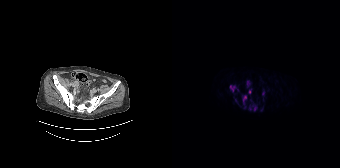
modality: PSMA PET/CT | tracer: [18F]PSMA-1007 | view: axial
Coordinates are pixels of the whole 340×168 image, on the PET (right) panel. (showing 7 of 9 foci) PSMA-avid tumor lesion bounding boxes (x1, y1, x2, y2): x1=230 y1=85 x2=236 y2=92 | x1=243 y1=95 x2=246 y2=104 | x1=247 y1=81 x2=249 y2=86 | x1=262 y1=91 x2=264 y2=95. Small PSMA-avid foci (2 to 4 PET voxels across) near (center x, center y): (250, 91) | (255, 108) | (249, 108).